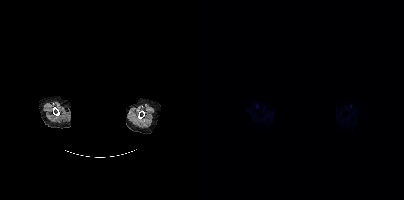
Technique: Left: CT. Right: PSMA PET, same axial level, [18F]PSMA-1007 tracer. slice position z = -862 mm. PET matrix 200×200, 4.1 mm in-plane voxel size.
Note: The face region was removed for patient privacy by blanking a rectangle over the head.
Findings: No tumor lesions annotated on this slice.